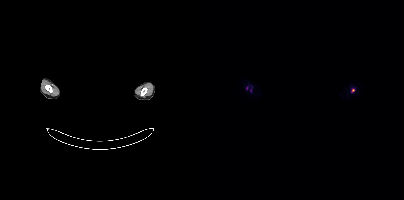
Coordinates are pixels of the whole 404×200 image, on the PET (right) panel. Small PSMA-avid focus (2 to 4 PET voxels across) near (center x, center y): (353, 90). Facial anatomy redacted by setting a rectangular region of the head to black. Two-panel axial: CT | PSMA PET, 68Ga-PSMA tracer. Slice position z = -449 mm.